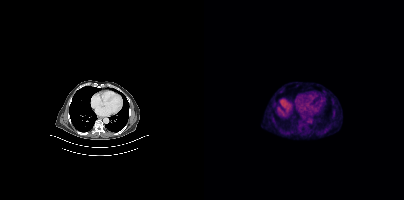
{"modality":"PSMA PET/CT","view":"axial","tracer":"[18F]PSMA-1007","image_size":[404,200],"boxes_on":"pet_panel","coord_format":"x0,y0,x1,y1","psma_avid_lesions":false}